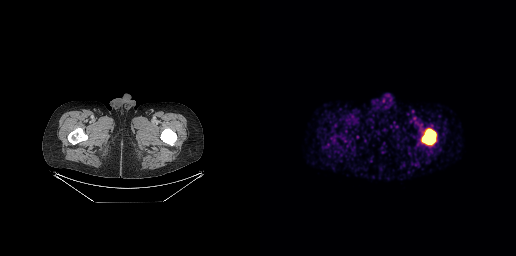
{"modality":"PSMA PET/CT","view":"axial","tracer":"68Ga","image_size":[516,256],"boxes_on":"pet_panel","coord_format":"x0,y0,x1,y1","lesion_bboxes":[[422,129,436,144]]}